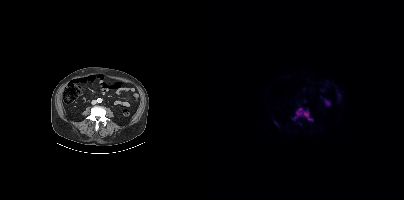
Two-panel axial: CT | PSMA PET, [18F]PSMA-1007 tracer. Acquired on Siemens Biograph mCT Flow 20. Slice position z = -1477 mm. PET matrix 200×200, 4.1 mm in-plane voxel size.
Coordinates are pixels of the whole 404×200 image, on the PET (right) panel. PSMA-avid tumor lesion bounding boxes:
| # | x0 | y0 | x1 | y1 |
|---|---|---|---|---|
| 1 | 294 | 108 | 312 | 120 |
| 2 | 274 | 121 | 277 | 125 |